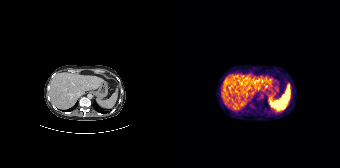
modality: PSMA PET/CT | tracer: 68Ga-PSMA | view: axial
Negative for PSMA-avid disease on this slice.